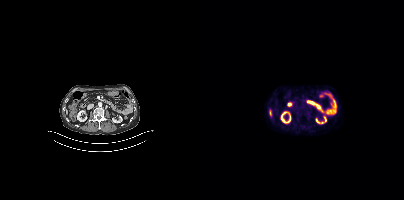
- Two-panel axial: CT | PSMA PET, 18F tracer
Findings: Negative for PSMA-avid disease on this slice.